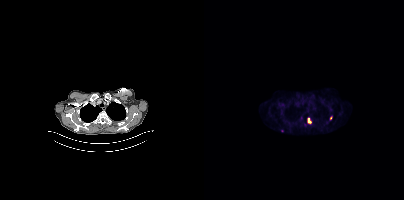
Coordinates are pixels of the whole 404×200 image, on the PET (right) panel. PSMA-avid tumor lesion bounding boxes (x1, y1, x2, y2): x1=308 y1=118 x2=311 y2=123 | x1=330 y1=116 x2=332 y2=120. Small PSMA-avid foci (2 to 4 PET voxels across) near (center x, center y): (301, 117) | (304, 124) | (281, 130). Two-panel axial: CT | PSMA PET, 18F-PSMA tracer. Acquired on Siemens Biograph mCT Flow 20. Slice 317 of 405.